Technique: Left: CT. Right: PSMA PET, same axial level, 18F tracer. acquired on Siemens Biograph 64-4R TruePoint. slice position z = -1614 mm.
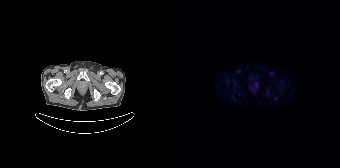
Findings: Coordinates are pixels of the whole 340×168 image, on the PET (right) panel. Small PSMA-avid focus (2 to 4 PET voxels across) near (center x, center y): (256, 84).